Left: CT. Right: PSMA PET, same axial level, 18F tracer.
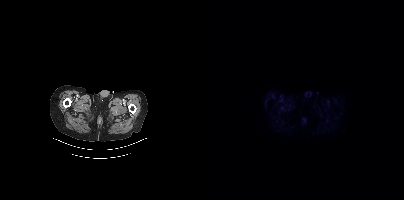
Negative for PSMA-avid disease on this slice.